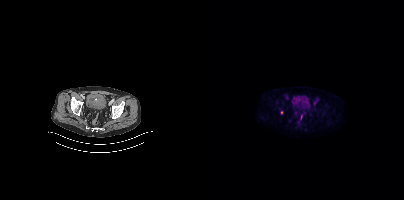
{"modality":"PSMA PET/CT","view":"axial","tracer":"18F","image_size":[404,200],"boxes_on":"pet_panel","coord_format":"x0,y0,x1,y1","partial":true,"lesion_bboxes":[]}